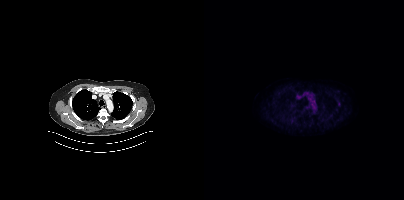
Only PSMA-avid lesion pieces thinner than 2 PET voxels on this slice (not listed). Left: CT. Right: PSMA PET, same axial level, 18F-PSMA tracer. Acquired on Siemens Biograph mCT Flow 20. Slice position z = -999 mm.